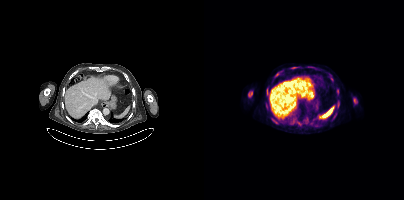
{"modality":"PSMA PET/CT","view":"axial","tracer":"[18F]PSMA-1007","image_size":[404,200],"boxes_on":"pet_panel","coord_format":"x0,y0,x1,y1","partial":true,"lesion_bboxes":[[248,91,252,97],[353,98,357,103],[266,106,268,110],[333,115,335,119],[273,120,277,123]],"small_foci_centers":[[337,104],[276,74],[338,91],[267,95]]}